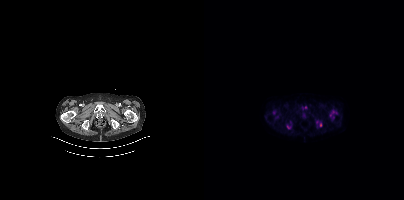
{"image_size":[404,200],"boxes_on":"pet_panel","coord_format":"x0,y0,x1,y1","lesion_bboxes":[[329,112,336,118],[316,121,322,126]],"small_foci_centers":[[288,126],[305,107]],"modality":"PSMA PET/CT","view":"axial","tracer":"18F"}